modality: PSMA PET/CT | tracer: [18F]PSMA-1007 | view: axial
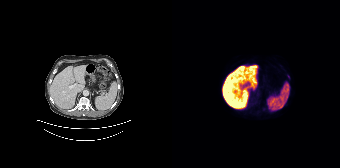
Coordinates are pixels of the whole 340×168 image, on the PET (right) panel. Small PSMA-avid focus (2 to 4 PET voxels across) near (center x, center y): (288, 76).